modality: PSMA PET/CT | tracer: [18F]PSMA-1007 | view: axial | PET matrix: 200×200
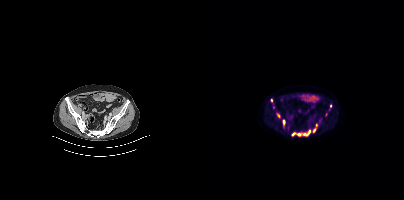
Coordinates are pixels of the whole 404×200 image, on the PET (right) panel. (showing 7 of 8 foci) PSMA-avid tumor lesion bounding boxes (x1, y1, x2, y2): x1=291 y1=130 x2=310 y2=136 | x1=276 y1=113 x2=280 y2=118 | x1=282 y1=120 x2=285 y2=125 | x1=313 y1=128 x2=315 y2=132. Small PSMA-avid foci (2 to 4 PET voxels across) near (center x, center y): (316, 124) | (271, 100) | (330, 106).